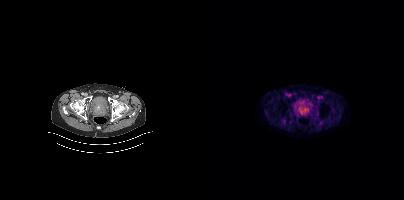
Coordinates are pixels of the whole 404×200 image, on the PET (right) panel. PSMA-avid tumor lesion bounding boxes:
| # | x0 | y0 | x1 | y1 |
|---|---|---|---|---|
| 1 | 297 | 104 | 309 | 116 |
Left: CT. Right: PSMA PET, same axial level, 18F tracer. Slice 74 of 401. PET matrix 200×200, 4.1 mm in-plane voxel size.